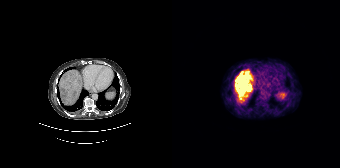
{"image_size":[340,168],"boxes_on":"pet_panel","coord_format":"x0,y0,x1,y1","partial":true,"lesion_bboxes":[[235,71,252,100]],"modality":"PSMA PET/CT","view":"axial","tracer":"[68Ga]Ga-PSMA-11"}